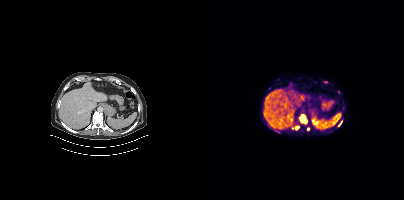
Technique: Left: CT. Right: PSMA PET, same axial level, 18F-PSMA tracer.
Findings: Coordinates are pixels of the whole 404×200 image, on the PET (right) panel. PSMA-avid tumor lesion bounding boxes (x0,y0,x1,y1): [299,116,307,123], [295,126,299,129], [338,122,341,126]. Small PSMA-avid focus (2 to 4 PET voxels across) near (center x, center y): (308, 129).